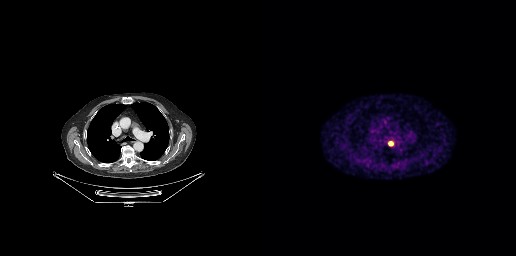
Coordinates are pixels of the whole 516×256 image, on the PET (right) panel. Small PSMA-avid focus (2 to 4 PET voxels across) near (center x, center y): (390, 143). Two-panel axial: CT | PSMA PET, 68Ga tracer. Slice position z = -363 mm. PET matrix 256×256, 2.7 mm in-plane voxel size.